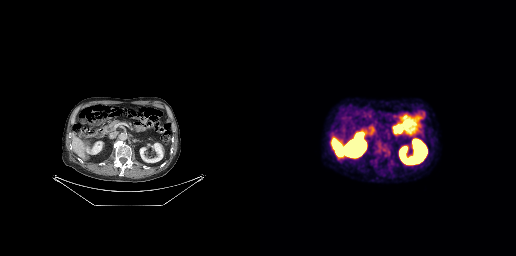
Technique: Paired axial CT (left) and PSMA PET (right), 18F-PSMA tracer. acquired on GE Discovery 690.
Findings: This slice has no annotated PSMA-avid lesion.